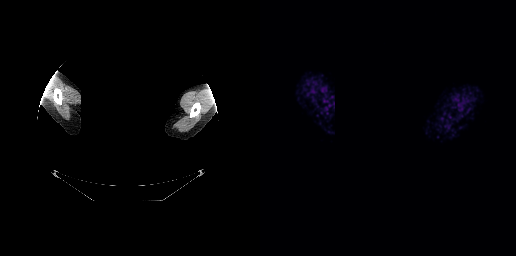
Findings: No tumor lesions annotated on this slice.
- Left: CT. Right: PSMA PET, same axial level, 68Ga tracer
- PET matrix 256×256, 2.7 mm in-plane voxel size
- any black rectangle over the head is a privacy mask, not anatomy